modality: PSMA PET/CT | tracer: 18F | view: axial | PET matrix: 200×200 | deidentification: privacy mask over head
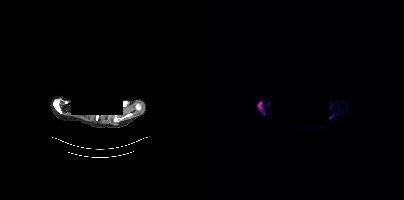
Coordinates are pixels of the whole 404×200 image, on the PET (right) panel. (showing 1 of 3 foci) PSMA-avid tumor lesion bounding box (x0, y0)-(x1, y1): (257, 102)-(262, 109).